modality: PSMA PET/CT | tracer: 18F | view: axial | PET matrix: 200×200
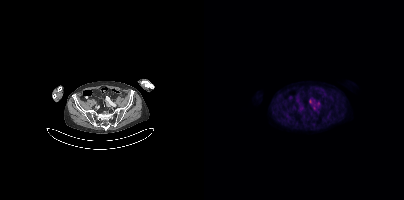
Coordinates are pixels of the whole 404×200 image, on the PET (right) panel. PSMA-avid tumor lesion bounding box (x0, y0)-(x1, y1): (317, 101)-(320, 105). Small PSMA-avid foci (2 to 4 PET voxels across) near (center x, center y): (310, 100) | (314, 108).